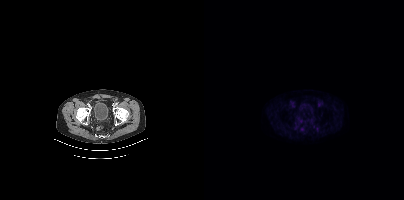
Technique: Two-panel axial: CT | PSMA PET, [18F]PSMA-1007 tracer. slice 75 of 383.
Findings: This slice has no annotated PSMA-avid lesion.